Two-panel axial: CT | PSMA PET, 18F tracer.
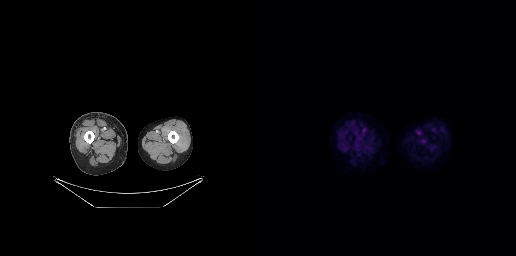
No tumor lesions annotated on this slice.